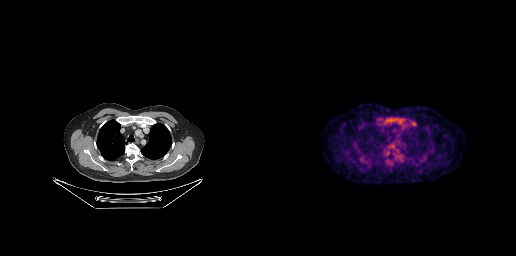
modality: PSMA PET/CT | tracer: [18F]PSMA-1007 | view: axial | PET matrix: 256×256
Negative for PSMA-avid disease on this slice.